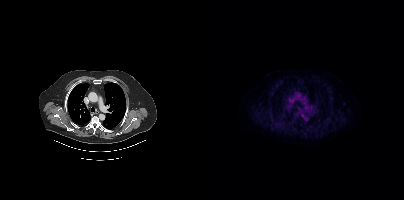
{"modality":"PSMA PET/CT","view":"axial","tracer":"[18F]PSMA-1007","image_size":[404,200],"boxes_on":"pet_panel","coord_format":"x0,y0,x1,y1","lesion_bboxes":[],"small_foci_centers":[[302,115]]}